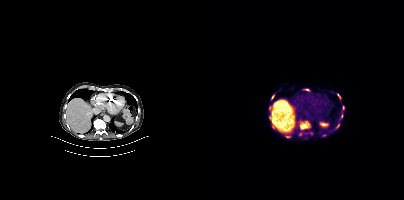
Coordinates are pixels of the whole 404×200 image, on the PET (right) panel. (showing 10 of 12 foci) PSMA-avid tumor lesion bounding boxes (x0, y0)-(x1, y1): (300, 122)-(310, 129); (337, 93)-(341, 99); (272, 124)-(275, 129); (342, 106)-(344, 110); (340, 113)-(343, 118); (286, 136)-(290, 137); (304, 89)-(309, 90). Small PSMA-avid foci (2 to 4 PET voxels across) near (center x, center y): (272, 96); (269, 108); (300, 134).
modality: PSMA PET/CT | tracer: 18F | view: axial